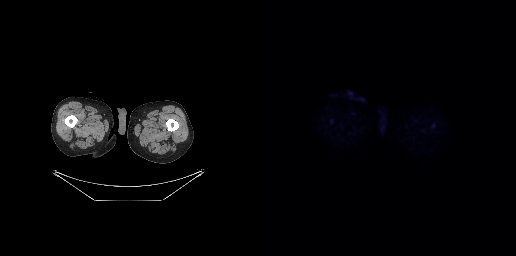
No tumor lesions annotated on this slice.